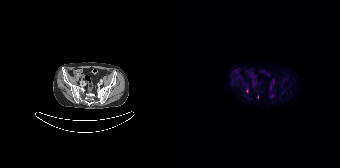
Findings: Coordinates are pixels of the whole 340×168 image, on the PET (right) panel. PSMA-avid tumor lesion bounding box (x1, y1, x2, y2): x1=246 y1=88 x2=248 y2=92. Small PSMA-avid focus (2 to 4 PET voxels across) near (center x, center y): (257, 96).
- Left: CT. Right: PSMA PET, same axial level, [18F]PSMA-1007 tracer
- acquired on Siemens Biograph 64-4R TruePoint
- PET matrix 168×168, 4.1 mm in-plane voxel size